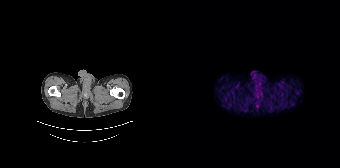
This slice has no annotated PSMA-avid lesion.